Left: CT. Right: PSMA PET, same axial level, 18F-PSMA tracer.
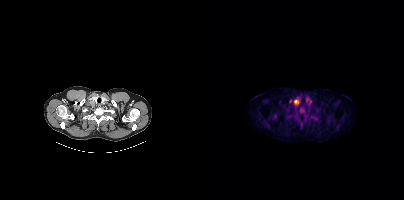
Coordinates are pixels of the whole 404×200 image, on the PET (right) panel. PSMA-avid tumor lesion bounding boxes (partial; 1 more focus not listed):
| # | x0 | y0 | x1 | y1 |
|---|---|---|---|---|
| 1 | 294 | 100 | 298 | 104 |